Left: CT. Right: PSMA PET, same axial level, 18F tracer. Slice position z = -672 mm.
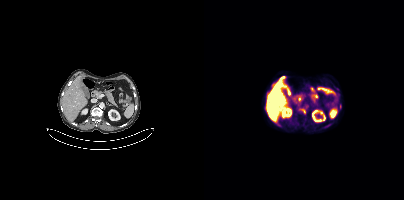
Coordinates are pixels of the whole 404×200 image, on the PET (right) panel. PSMA-avid tumor lesion bounding boxes (partial; 1 more focus not listed):
| # | x0 | y0 | x1 | y1 |
|---|---|---|---|---|
| 1 | 299 | 108 | 305 | 113 |